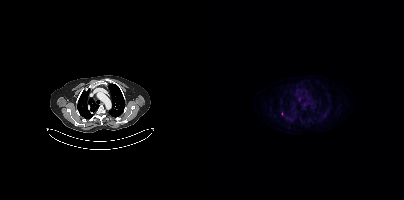
{"image_size":[404,200],"boxes_on":"pet_panel","coord_format":"x0,y0,x1,y1","partial":true,"lesion_bboxes":[],"small_foci_centers":[[299,99]],"modality":"PSMA PET/CT","view":"axial","tracer":"18F-PSMA"}